- Paired axial CT (left) and PSMA PET (right), 18F tracer
- acquired on Siemens Biograph mCT Flow 20
- PET matrix 200×200, 4.1 mm in-plane voxel size
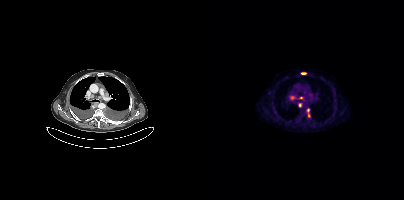
Findings: Coordinates are pixels of the whole 404×200 image, on the PET (right) panel. PSMA-avid tumor lesion bounding boxes (x1, y1, x2, y2): x1=301 y1=72 x2=306 y2=74 | x1=290 y1=96 x2=294 y2=99. Small PSMA-avid foci (2 to 4 PET voxels across) near (center x, center y): (300, 104) | (308, 110) | (301, 97) | (308, 115).